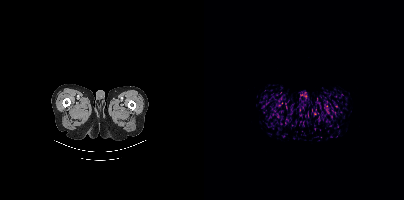
Negative for PSMA-avid disease on this slice.
modality: PSMA PET/CT | tracer: 18F | view: axial